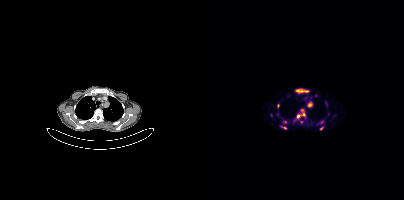
Findings: Coordinates are pixels of the whole 404×200 image, on the PET (right) panel. (showing 7 of 10 foci) PSMA-avid tumor lesion bounding boxes (x0,y0,x1,y1): [296,89,309,92]; [308,101,311,106]. Small PSMA-avid foci (2 to 4 PET voxels across) near (center x, center y): (278, 105); (298, 116); (284, 127); (303, 114); (322, 127).
- Paired axial CT (left) and PSMA PET (right), 68Ga-PSMA tracer
- slice 302 of 393